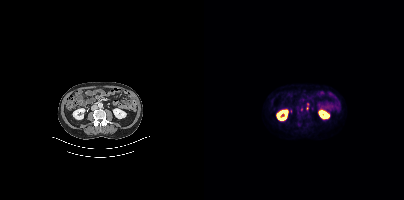
Two-panel axial: CT | PSMA PET, [18F]PSMA-1007 tracer. PET matrix 200×200, 4.1 mm in-plane voxel size. Coordinates are pixels of the whole 404×200 image, on the PET (right) panel. (showing 2 of 3 foci) Small PSMA-avid foci (2 to 4 PET voxels across) near (center x, center y): (307, 108) | (307, 103).